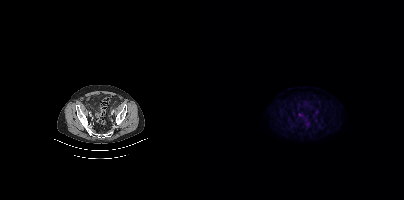
- Left: CT. Right: PSMA PET, same axial level, 18F-PSMA tracer
Findings: Coordinates are pixels of the whole 404×200 image, on the PET (right) panel. PSMA-avid tumor lesion bounding box (x0,y0,x1,y1): [281,111,282,115].